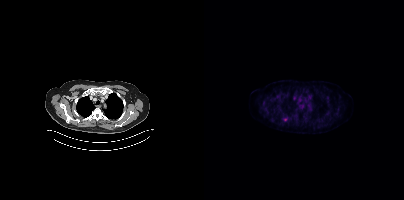
{"image_size":[404,200],"boxes_on":"pet_panel","coord_format":"x0,y0,x1,y1","lesion_bboxes":[],"small_foci_centers":[[285,119]],"modality":"PSMA PET/CT","view":"axial","tracer":"18F"}